Technique: Paired axial CT (left) and PSMA PET (right), 18F tracer. slice 108 of 415.
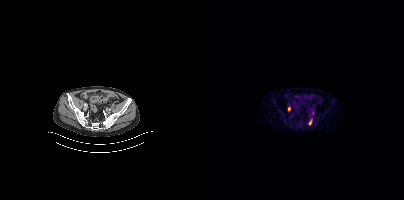
Findings: Coordinates are pixels of the whole 404×200 image, on the PET (right) panel. PSMA-avid tumor lesion bounding box (x1, y1, x2, y2): x1=308 y1=118 x2=312 y2=124.